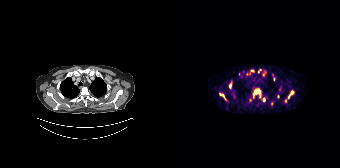
Paired axial CT (left) and PSMA PET (right), 68Ga tracer. PET matrix 168×168, 4.1 mm in-plane voxel size.
Coordinates are pixels of the whole 340×168 image, on the PET (right) panel. PSMA-avid tumor lesion bounding boxes (partial; 4 more foci not listed):
| # | x0 | y0 | x1 | y1 |
|---|---|---|---|---|
| 1 | 255 | 89 | 260 | 94 |
Small PSMA-avid foci (2 to 4 PET voxels across) near (center x, center y): (291, 92); (252, 70); (230, 85); (273, 79); (223, 96); (263, 99).